Two-panel axial: CT | PSMA PET, 68Ga-PSMA tracer.
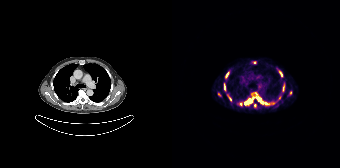
Coordinates are pixels of the whole 340×168 image, on the PET (right) panel. (showing 6 of 12 foci) PSMA-avid tumor lesion bounding boxes (x0,y0,x1,y1): [257,98,262,102], [279,71,282,76], [226,73,228,77], [224,85,225,89]. Small PSMA-avid foci (2 to 4 PET voxels across) near (center x, center y): (250, 100), (246, 103).